Paired axial CT (left) and PSMA PET (right), 18F-PSMA tracer.
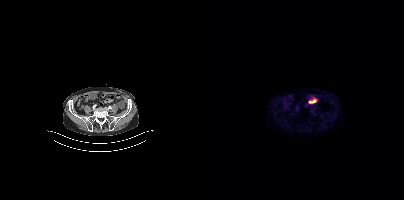
No tumor lesions annotated on this slice.